modality: PSMA PET/CT | tracer: 18F-PSMA | view: axial | PET matrix: 200×200
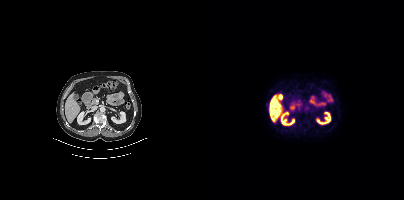
This slice has no annotated PSMA-avid lesion.